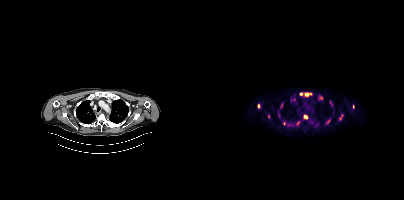
Findings: Coordinates are pixels of the whole 404×200 image, on the PET (right) panel. (showing 13 of 16 foci) PSMA-avid tumor lesion bounding boxes (x1, y1, x2, y2): x1=305 y1=93 x2=311 y2=96 / x1=339 y1=114 x2=342 y2=119. Small PSMA-avid foci (2 to 4 PET voxels across) near (center x, center y): (305, 116) / (297, 123) / (320, 98) / (301, 94) / (258, 105) / (327, 121) / (284, 123) / (294, 99) / (281, 104) / (278, 115) / (268, 116).
- Two-panel axial: CT | PSMA PET, 18F-PSMA tracer
- slice 285 of 401